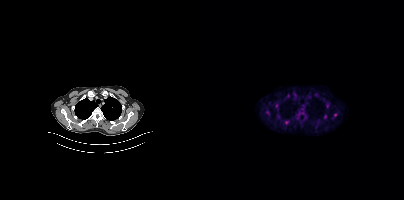
Coordinates are pixels of the whole 404×200 image, on the PET (right) panel. PSMA-avid tumor lesion bounding boxes:
| # | x0 | y0 | x1 | y1 |
|---|---|---|---|---|
| 1 | 326 | 102 | 329 | 107 |
| 2 | 334 | 113 | 337 | 117 |
Small PSMA-avid foci (2 to 4 PET voxels across) near (center x, center y): (325, 116); (267, 112); (285, 122); (278, 116); (317, 121).
Two-panel axial: CT | PSMA PET, [18F]PSMA-1007 tracer. Acquired on Siemens Biograph mCT Flow 20. Slice 315 of 413.